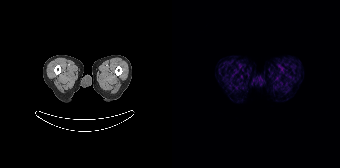
{"image_size":[340,168],"boxes_on":"pet_panel","coord_format":"x0,y0,x1,y1","psma_avid_lesions":false,"modality":"PSMA PET/CT","view":"axial","tracer":"[68Ga]Ga-PSMA-11"}